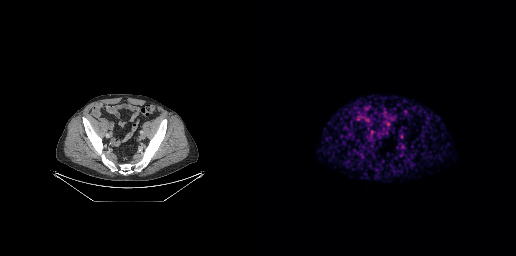
No tumor lesions annotated on this slice. Left: CT. Right: PSMA PET, same axial level, [68Ga]Ga-PSMA-11 tracer. PET matrix 256×256, 2.7 mm in-plane voxel size.